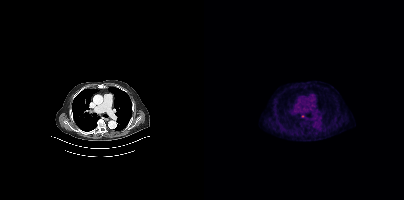
Coordinates are pixels of the whole 404×200 image, on the PET (right) panel. Small PSMA-avid focus (2 to 4 PET voxels across) near (center x, center y): (302, 116). Left: CT. Right: PSMA PET, same axial level, [18F]PSMA-1007 tracer. PET matrix 200×200, 4.1 mm in-plane voxel size.